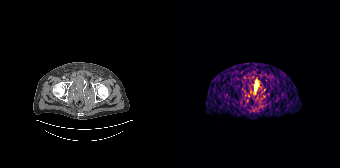
{"modality":"PSMA PET/CT","view":"axial","tracer":"68Ga","image_size":[340,168],"boxes_on":"pet_panel","coord_format":"x0,y0,x1,y1","lesion_bboxes":[[255,82,258,90]]}